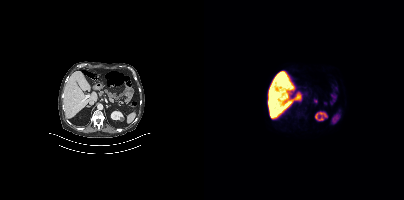
No tumor lesions annotated on this slice.